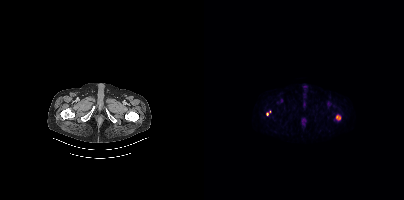
Coordinates are pixels of the whole 404×200 image, on the PET (right) panel. PSMA-avid tumor lesion bounding boxes (x0,y0,x1,y1): [336,115,340,120], [267,111,270,115].